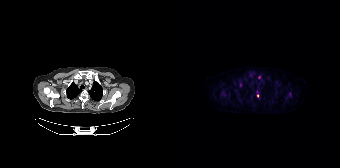
Coordinates are pixels of the whole 340×168 image, on the PET (right) panel. (showing 3 of 5 foci) PSMA-avid tumor lesion bounding box (x1, y1, x2, y2): x1=239 y1=82 x2=241 y2=87. Small PSMA-avid foci (2 to 4 PET voxels across) near (center x, center y): (258, 95) / (259, 77).